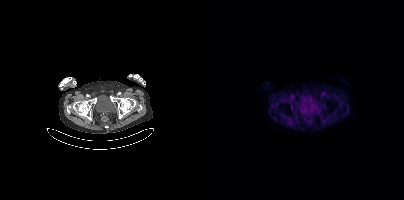
{"modality":"PSMA PET/CT","view":"axial","tracer":"18F-PSMA","image_size":[404,200],"boxes_on":"pet_panel","coord_format":"x0,y0,x1,y1","psma_avid_lesions":false}